Technique: Paired axial CT (left) and PSMA PET (right), [18F]PSMA-1007 tracer. slice position z = -918 mm. PET matrix 200×200, 4.1 mm in-plane voxel size.
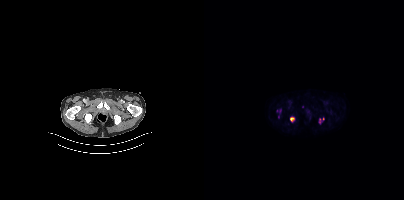
Findings: Coordinates are pixels of the whole 404×200 image, on the PET (right) panel. Small PSMA-avid foci (2 to 4 PET voxels across) near (center x, center y): (291, 118) | (319, 121).